Paired axial CT (left) and PSMA PET (right), 68Ga-PSMA tracer. PET matrix 256×256, 2.7 mm in-plane voxel size.
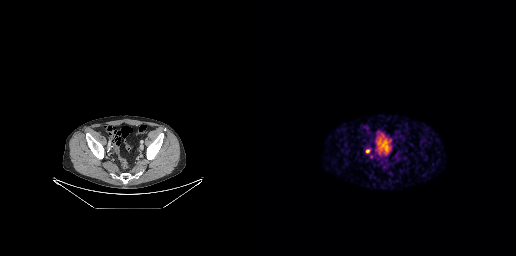
Coordinates are pixels of the whole 516×256 image, on the PET (right) panel. Small PSMA-avid focus (2 to 4 PET voxels across) near (center x, center y): (367, 150).